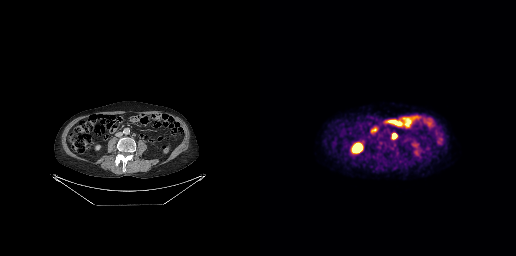
modality: PSMA PET/CT | tracer: [18F]PSMA-1007 | view: axial | PET matrix: 256×256
Coordinates are pixels of the whole 516×256 image, on the PET (right) panel. PSMA-avid tumor lesion bounding box (x0, y0)-(x1, y1): (392, 133)-(397, 139).